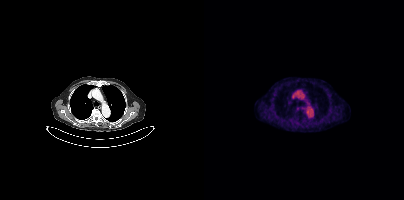
- Paired axial CT (left) and PSMA PET (right), 18F tracer
- acquired on Siemens Biograph mCT Flow 20
- PET matrix 200×200, 4.1 mm in-plane voxel size
Findings: Only PSMA-avid lesion pieces thinner than 2 PET voxels on this slice (not listed).